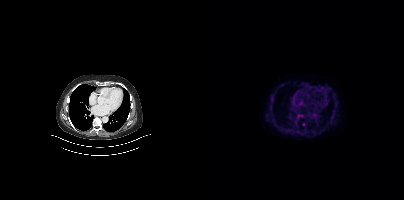
Paired axial CT (left) and PSMA PET (right), 18F tracer. Slice 231 of 354. PET matrix 200×200, 4.1 mm in-plane voxel size. Only PSMA-avid lesion pieces thinner than 2 PET voxels on this slice (not listed).